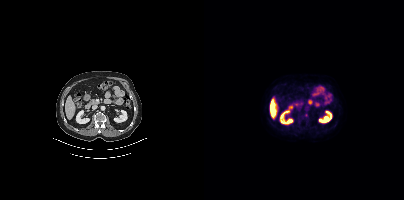
This slice has no annotated PSMA-avid lesion.